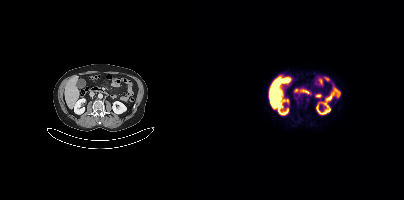
Findings: Coordinates are pixels of the whole 404×200 image, on the PET (right) panel. (showing 1 of 2 foci) PSMA-avid tumor lesion bounding box (x0, y0)-(x1, y1): (296, 94)-(300, 99).
- Two-panel axial: CT | PSMA PET, [18F]PSMA-1007 tracer
- PET matrix 200×200, 4.1 mm in-plane voxel size